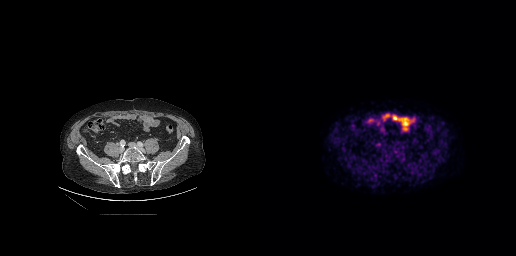
Findings: Coordinates are pixels of the whole 516×256 image, on the PET (right) panel. PSMA-avid tumor lesion bounding box (x1, y1, x2, y2): x1=376 y1=143 x2=380 y2=146. Small PSMA-avid focus (2 to 4 PET voxels across) near (center x, center y): (377, 164).
Technique: Two-panel axial: CT | PSMA PET, [18F]PSMA-1007 tracer. slice 87 of 263. PET matrix 256×256, 2.7 mm in-plane voxel size.